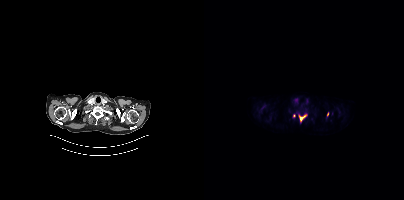
Left: CT. Right: PSMA PET, same axial level, [18F]PSMA-1007 tracer. Acquired on Siemens Biograph mCT Flow 20.
Coordinates are pixels of the whole 404×200 image, on the PET (right) panel. PSMA-avid tumor lesion bounding boxes (partial; 1 more focus not listed):
| # | x0 | y0 | x1 | y1 |
|---|---|---|---|---|
| 1 | 299 | 115 | 306 | 120 |
Small PSMA-avid focus (2 to 4 PET voxels across) near (center x, center y): (327, 114).